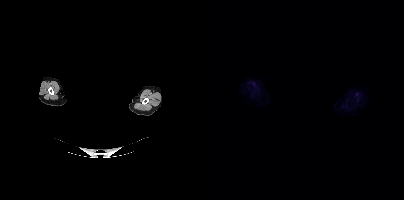
A rectangle over the head was blacked out to remove identifiable facial features.
No PSMA-avid tumor lesions on this slice.